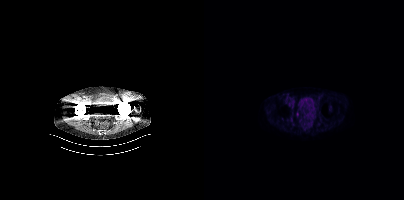
{"modality":"PSMA PET/CT","view":"axial","tracer":"18F","image_size":[404,200],"boxes_on":"pet_panel","coord_format":"x0,y0,x1,y1","psma_avid_lesions":false}